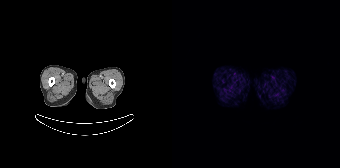
This slice has no annotated PSMA-avid lesion.
modality: PSMA PET/CT | tracer: 68Ga-PSMA | view: axial